- Two-panel axial: CT | PSMA PET, 68Ga-PSMA tracer
- acquired on Siemens Biograph 64-4R TruePoint
- slice position z = -980 mm
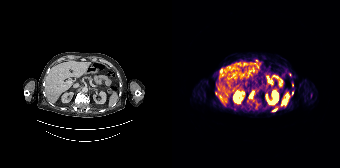
Findings: Coordinates are pixels of the whole 340×168 image, on the PET (right) panel. (showing 6 of 8 foci) PSMA-avid tumor lesion bounding boxes (x1, y1, x2, y2): x1=249 y1=92 x2=253 y2=98; x1=220 y1=69 x2=222 y2=73; x1=272 y1=109 x2=276 y2=111. Small PSMA-avid foci (2 to 4 PET voxels across) near (center x, center y): (292, 85); (292, 93); (256, 60).